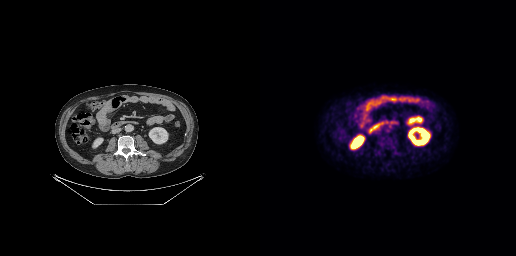
Two-panel axial: CT | PSMA PET, 18F tracer. Slice position z = -521 mm. PET matrix 256×256, 2.7 mm in-plane voxel size. Negative for PSMA-avid disease on this slice.